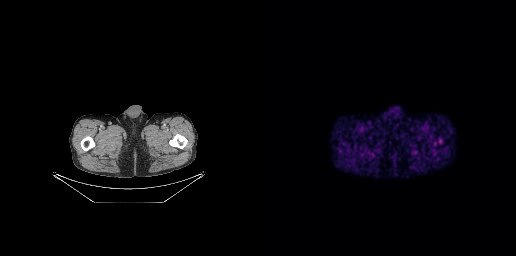
Technique: Left: CT. Right: PSMA PET, same axial level, 68Ga tracer. slice 25 of 263.
Findings: This slice has no annotated PSMA-avid lesion.